- Two-panel axial: CT | PSMA PET, 18F-PSMA tracer
- acquired on Siemens Biograph mCT Flow 20
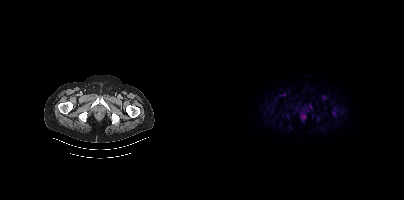
Findings: Coordinates are pixels of the whole 404×200 image, on the PET (right) panel. (showing 5 of 6 foci) PSMA-avid tumor lesion bounding boxes (x1, y1, x2, y2): x1=333 y1=111 x2=336 y2=115 | x1=286 y1=114 x2=289 y2=118. Small PSMA-avid foci (2 to 4 PET voxels across) near (center x, center y): (341, 112) | (297, 106) | (319, 118).